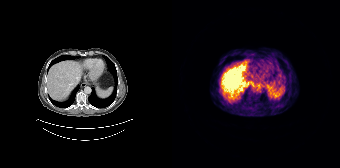
{"image_size":[340,168],"boxes_on":"pet_panel","coord_format":"x0,y0,x1,y1","psma_avid_lesions":false,"modality":"PSMA PET/CT","view":"axial","tracer":"[68Ga]Ga-PSMA-11"}